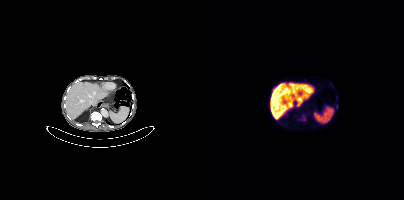
{"modality":"PSMA PET/CT","view":"axial","tracer":"18F-PSMA","image_size":[404,200],"boxes_on":"pet_panel","coord_format":"x0,y0,x1,y1","partial":true,"lesion_bboxes":[],"small_foci_centers":[[304,119]]}